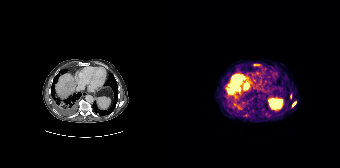
Coordinates are pixels of the whole 340×168 image, on the PET (right) panel. PSMA-avid tumor lesion bounding boxes (partial; 2 more foci not listed):
| # | x0 | y0 | x1 | y1 |
|---|---|---|---|---|
| 1 | 228 | 74 | 241 | 93 |
| 2 | 292 | 102 | 296 | 106 |
| 3 | 290 | 94 | 291 | 98 |
Paired axial CT (left) and PSMA PET (right), [68Ga]Ga-PSMA-11 tracer. Acquired on Siemens Biograph 64-4R TruePoint. PET matrix 168×168, 4.1 mm in-plane voxel size.